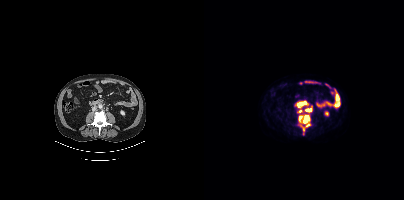
{"modality":"PSMA PET/CT","view":"axial","tracer":"[18F]PSMA-1007","image_size":[404,200],"boxes_on":"pet_panel","coord_format":"x0,y0,x1,y1","partial":true,"lesion_bboxes":[[298,106,312,131],[296,100,308,113]]}